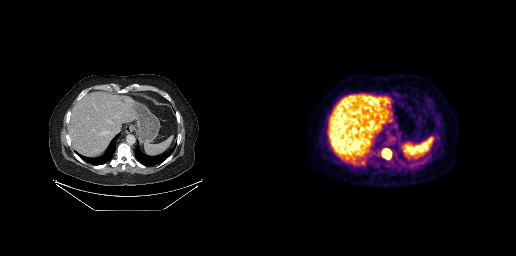
Technique: Paired axial CT (left) and PSMA PET (right), 18F-PSMA tracer. PET matrix 256×256, 2.7 mm in-plane voxel size.
Findings: Coordinates are pixels of the whole 516×256 image, on the PET (right) panel. PSMA-avid tumor lesion bounding box (x0, y0)-(x1, y1): (383, 150)-(390, 157).